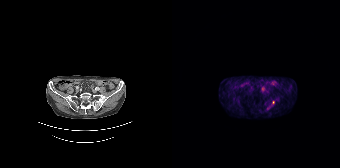
- Two-panel axial: CT | PSMA PET, 68Ga tracer
Findings: Coordinates are pixels of the whole 340×168 image, on the PET (right) panel. PSMA-avid tumor lesion bounding box (x1, y1, x2, y2): x1=270 y1=101 x2=274 y2=107. Small PSMA-avid focus (2 to 4 PET voxels across) near (center x, center y): (262, 88).